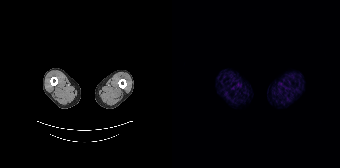
Paired axial CT (left) and PSMA PET (right), 68Ga tracer. Acquired on Siemens Biograph 64-4R TruePoint. No tumor lesions annotated on this slice.